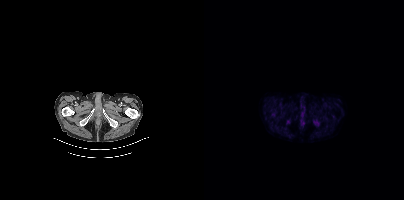
Left: CT. Right: PSMA PET, same axial level, 18F-PSMA tracer. Acquired on Siemens Biograph mCT Flow 20. PET matrix 200×200, 4.1 mm in-plane voxel size. No tumor lesions annotated on this slice.